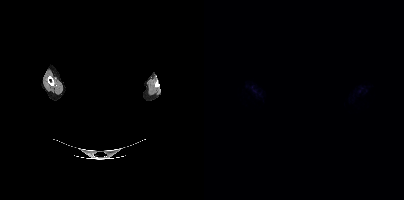
The face region was removed for patient privacy by blanking a rectangle over the head.
No tumor lesions annotated on this slice.